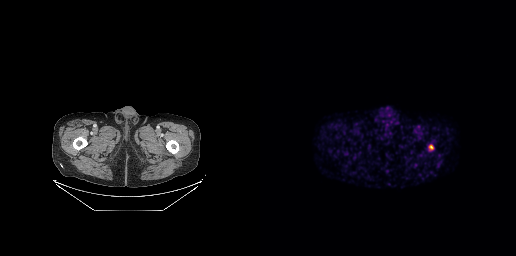
Technique: Two-panel axial: CT | PSMA PET, [68Ga]Ga-PSMA-11 tracer. acquired on GE Discovery 690. PET matrix 256×256, 2.7 mm in-plane voxel size.
Findings: Coordinates are pixels of the whole 516×256 image, on the PET (right) panel. Small PSMA-avid focus (2 to 4 PET voxels across) near (center x, center y): (431, 147).